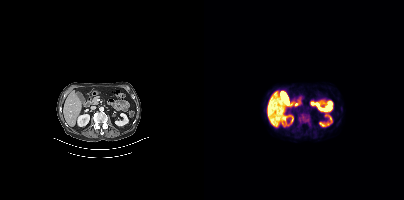
Coordinates are pixels of the whole 404×200 image, on the PET (right) panel. PSMA-avid tumor lesion bounding box (x0, y0)-(x1, y1): (299, 114)-(309, 123).
modality: PSMA PET/CT | tracer: 18F-PSMA | view: axial | PET matrix: 200×200